modality: PSMA PET/CT | tracer: 18F | view: axial | PET matrix: 200×200
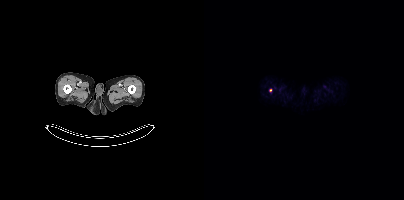
Coordinates are pixels of the whole 404×200 image, on the PET (right) panel. Small PSMA-avid focus (2 to 4 PET voxels across) near (center x, center y): (270, 90).